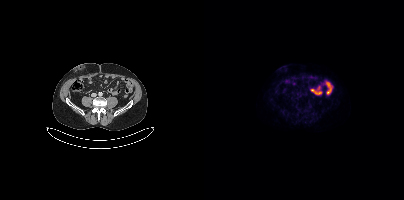
This slice has no annotated PSMA-avid lesion. Paired axial CT (left) and PSMA PET (right), 18F tracer. Acquired on Siemens Biograph mCT Flow 20. PET matrix 200×200, 4.1 mm in-plane voxel size.